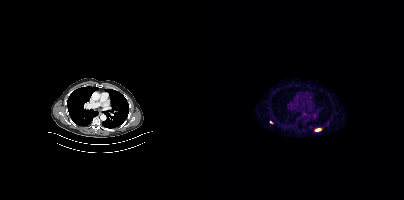
Coordinates are pixels of the whole 404×200 image, on the PET (right) panel. (showing 1 of 2 foci) Small PSMA-avid focus (2 to 4 PET voxels across) near (center x, center y): (317, 129).